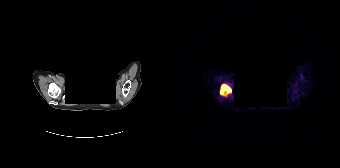
modality: PSMA PET/CT | tracer: 68Ga-PSMA | view: axial | PET matrix: 168×168 | deidentification: face masked with black rectangle
Coordinates are pixels of the whole 340×168 image, on the PET (right) panel. PSMA-avid tumor lesion bounding box (x1, y1, x2, y2): x1=220 y1=84 x2=231 y2=93.